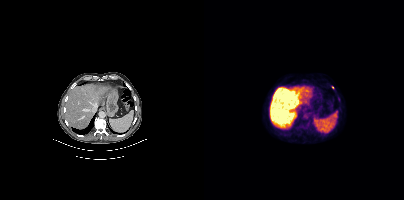
{"modality":"PSMA PET/CT","view":"axial","tracer":"18F-PSMA","image_size":[404,200],"boxes_on":"pet_panel","coord_format":"x0,y0,x1,y1","lesion_bboxes":[],"small_foci_centers":[[332,87]]}